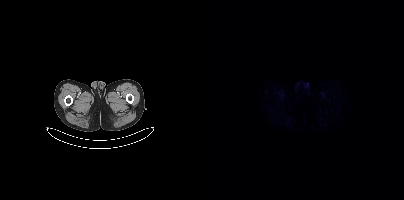
modality: PSMA PET/CT | tracer: [68Ga]Ga-PSMA-11 | view: axial
Negative for PSMA-avid disease on this slice.